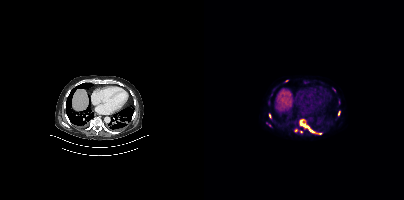
Coordinates are pixels of the whole 404×200 image, on the PET (right) panel. (showing 6 of 8 foci) PSMA-avid tumor lesion bounding boxes (x0,y0,x1,y1): [299,119,321,134]; [294,128,298,132]; [338,111,340,115]. Small PSMA-avid foci (2 to 4 PET voxels across) near (center x, center y): (301, 131); (269, 115); (286, 80).